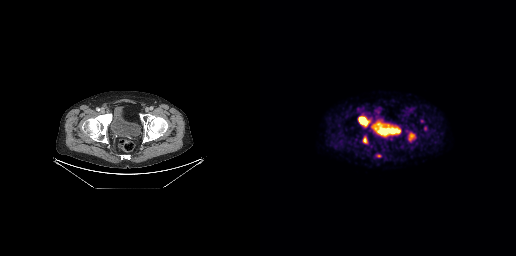
{"modality":"PSMA PET/CT","view":"axial","tracer":"[18F]PSMA-1007","image_size":[516,256],"boxes_on":"pet_panel","coord_format":"x0,y0,x1,y1","lesion_bboxes":[[358,116,369,126],[408,132,415,141],[363,137,366,142]],"small_foci_centers":[[425,128],[422,121],[378,155]]}